modality: PSMA PET/CT | tracer: 18F | view: axial | PET matrix: 200×200
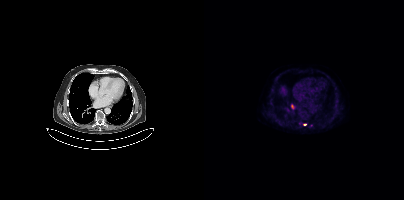
Coordinates are pixels of the whole 404×200 image, on the PET (right) panel. (showing 1 of 2 foci) Small PSMA-avid focus (2 to 4 PET voxels across) near (center x, center y): (304, 124).